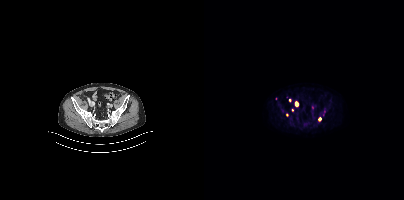
Findings: Coordinates are pixels of the whole 404×200 image, on the PET (right) panel. (showing 3 of 4 foci) Small PSMA-avid foci (2 to 4 PET voxels across) near (center x, center y): (289, 100) / (286, 114) / (292, 109).
- Paired axial CT (left) and PSMA PET (right), [18F]PSMA-1007 tracer
- acquired on Siemens Biograph mCT Flow 20
- slice position z = -1352 mm
- PET matrix 200×200, 4.1 mm in-plane voxel size